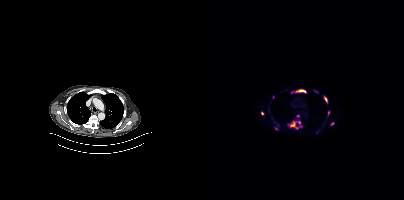
Findings: Coordinates are pixels of the whole 404×200 image, on the PET (right) panel. (showing 9 of 11 foci) PSMA-avid tumor lesion bounding boxes (x1, y1, x2, y2): x1=288 y1=121 x2=301 y2=129 | x1=295 y1=89 x2=306 y2=92 | x1=323 y1=96 x2=327 y2=103. Small PSMA-avid foci (2 to 4 PET voxels across) near (center x, center y): (332, 123) | (262, 113) | (328, 112) | (298, 115) | (316, 91) | (275, 128).
Technique: Left: CT. Right: PSMA PET, same axial level, 18F tracer. acquired on Siemens Biograph mCT Flow 20. slice 300 of 387.